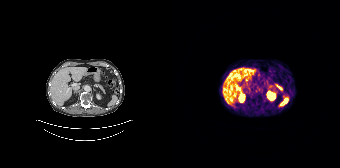
Negative for PSMA-avid disease on this slice.
modality: PSMA PET/CT | tracer: 68Ga | view: axial | PET matrix: 168×168